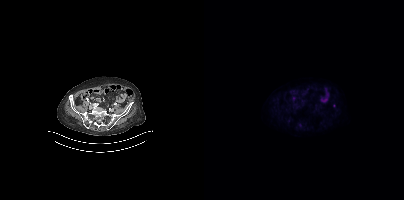
{"modality":"PSMA PET/CT","view":"axial","tracer":"18F","image_size":[404,200],"boxes_on":"pet_panel","coord_format":"x0,y0,x1,y1","lesion_bboxes":[],"small_foci_centers":[[334,105],[288,121]]}